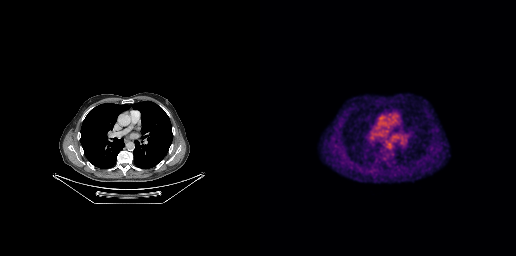
Findings: No PSMA-avid tumor lesions on this slice.
- Two-panel axial: CT | PSMA PET, [18F]PSMA-1007 tracer
- PET matrix 256×256, 2.7 mm in-plane voxel size